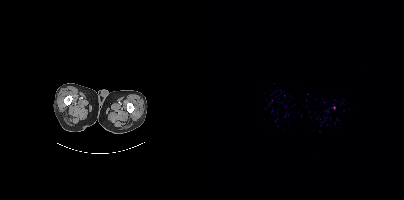
Paired axial CT (left) and PSMA PET (right), 18F-PSMA tracer. Slice 1 of 423. PET matrix 200×200, 4.1 mm in-plane voxel size. This slice has no annotated PSMA-avid lesion.